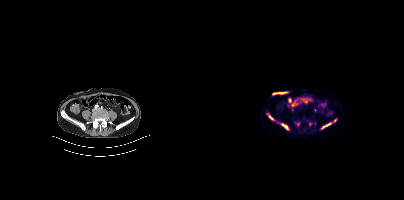
Coordinates are pixels of the whole 404×200 image, on the PET (right) panel. (showing 4 of 6 foci) PSMA-avid tumor lesion bounding boxes (x1, y1, x2, y2): x1=281 y1=123 x2=289 y2=130 / x1=321 y1=122 x2=331 y2=129 / x1=267 y1=113 x2=274 y2=120. Small PSMA-avid focus (2 to 4 PET voxels across) near (center x, center y): (334, 120).